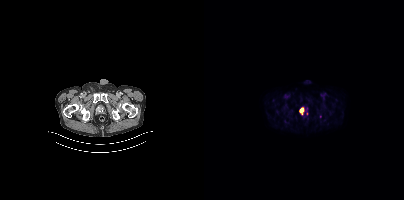
Paired axial CT (left) and PSMA PET (right), [18F]PSMA-1007 tracer. Acquired on Siemens Biograph mCT Flow 20. PET matrix 200×200, 4.1 mm in-plane voxel size.
Coordinates are pixels of the whole 404×200 image, on the PET (right) panel. PSMA-avid tumor lesion bounding boxes (partial; 1 more focus not listed):
| # | x0 | y0 | x1 | y1 |
|---|---|---|---|---|
| 1 | 300 | 109 | 304 | 114 |